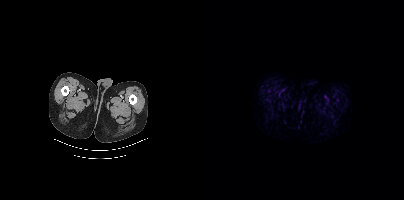
This slice has no annotated PSMA-avid lesion.